Left: CT. Right: PSMA PET, same axial level, [68Ga]Ga-PSMA-11 tracer.
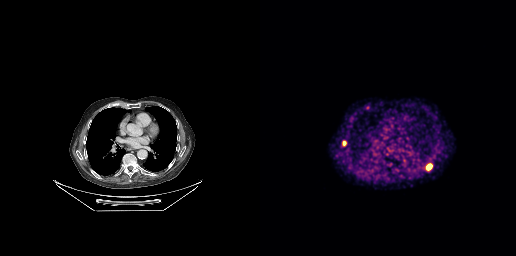
Coordinates are pixels of the whole 516×256 image, on the PET (right) panel. PSMA-avid tumor lesion bounding boxes:
| # | x0 | y0 | x1 | y1 |
|---|---|---|---|---|
| 1 | 427 | 164 | 431 | 169 |
| 2 | 342 | 141 | 346 | 145 |
Small PSMA-avid focus (2 to 4 PET voxels across) near (center x, center y): (367, 107).